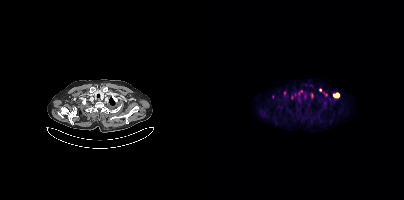
Coordinates are pixels of the whole 404×200 image, on the PET (right) panel. PSMA-avid tumor lesion bounding boxes (partial; 1 more focus not listed):
| # | x0 | y0 | x1 | y1 |
|---|---|---|---|---|
| 1 | 333 | 92 | 339 | 97 |
| 2 | 311 | 93 | 313 | 98 |
Small PSMA-avid foci (2 to 4 PET voxels across) near (center x, center y): (299, 99); (301, 91); (272, 96); (326, 94); (320, 89); (284, 92).
Left: CT. Right: PSMA PET, same axial level, 18F tracer.